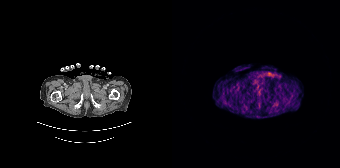
Technique: Left: CT. Right: PSMA PET, same axial level, 68Ga-PSMA tracer. acquired on Siemens Biograph 64-4R TruePoint.
Findings: This slice has no annotated PSMA-avid lesion.